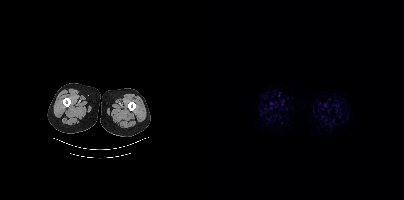
No tumor lesions annotated on this slice.